modality: PSMA PET/CT | tracer: [18F]PSMA-1007 | view: axial | PET matrix: 200×200
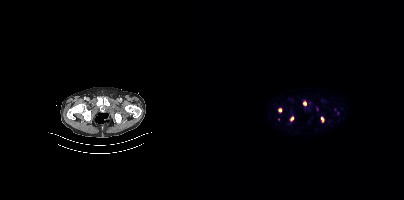
Coordinates are pixels of the whole 404×200 image, on the PET (right) panel. (showing 5 of 6 foci) PSMA-avid tumor lesion bounding box (x0, y0)-(x1, y1): (321, 117)-(323, 121). Small PSMA-avid foci (2 to 4 PET voxels across) near (center x, center y): (304, 103); (291, 118); (280, 109); (278, 119).